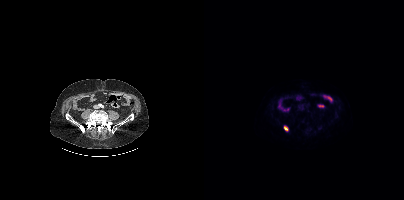
modality: PSMA PET/CT | tracer: 18F | view: axial | PET matrix: 200×200
Coordinates are pixels of the whole 404×200 image, on the PET (right) panel. PSMA-avid tumor lesion bounding box (x1, y1, x2, y2): x1=284 y1=126 x2=287 y2=130.